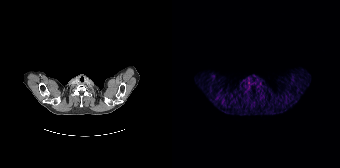
{"modality":"PSMA PET/CT","view":"axial","tracer":"68Ga","image_size":[340,168],"boxes_on":"pet_panel","coord_format":"x0,y0,x1,y1","psma_avid_lesions":false}